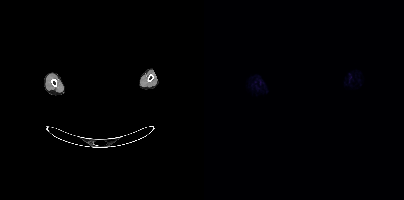
{"image_size":[404,200],"boxes_on":"pet_panel","coord_format":"x0,y0,x1,y1","psma_avid_lesions":false,"modality":"PSMA PET/CT","view":"axial","tracer":"18F","redaction":"rectangular block over head set to black"}